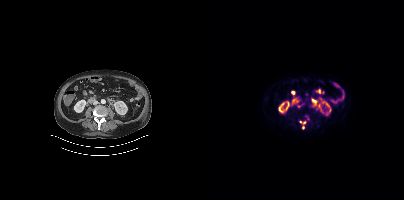
- Left: CT. Right: PSMA PET, same axial level, [18F]PSMA-1007 tracer
- slice position z = -1407 mm
Findings: Coordinates are pixels of the whole 404×200 image, on the PET (right) panel. Small PSMA-avid foci (2 to 4 PET voxels across) near (center x, center y): (313, 100) / (303, 127) / (304, 122) / (300, 121).